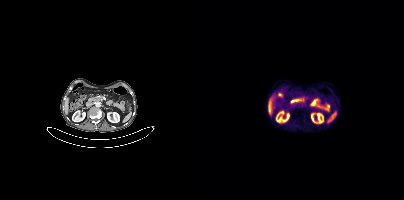
{"modality":"PSMA PET/CT","view":"axial","tracer":"[18F]PSMA-1007","image_size":[404,200],"boxes_on":"pet_panel","coord_format":"x0,y0,x1,y1","psma_avid_lesions":false}